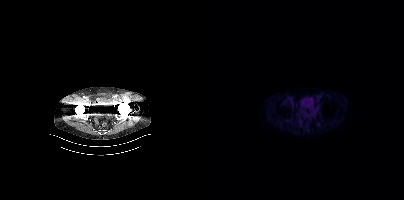
Findings: Negative for PSMA-avid disease on this slice.
- Paired axial CT (left) and PSMA PET (right), 18F-PSMA tracer
- acquired on Siemens Biograph mCT Flow 20
- PET matrix 200×200, 4.1 mm in-plane voxel size